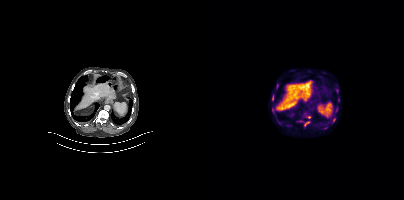
Left: CT. Right: PSMA PET, same axial level, 18F tracer. Slice position z = -1165 mm.
Coordinates are pixels of the whole 404×200 image, on the PET (right) panel. PSMA-avid tumor lesion bounding boxes (partial; 1 more focus not listed):
| # | x0 | y0 | x1 | y1 |
|---|---|---|---|---|
| 1 | 323 | 123 | 329 | 129 |
| 2 | 276 | 119 | 285 | 125 |
| 3 | 271 | 108 | 276 | 115 |
| 4 | 304 | 121 | 309 | 126 |
| 5 | 335 | 88 | 338 | 93 |
| 6 | 276 | 101 | 281 | 107 |
| 7 | 272 | 94 | 274 | 100 |
| 8 | 306 | 116 | 310 | 118 |
| 9 | 333 | 118 | 335 | 122 |
| 10 | 276 | 84 | 278 | 88 |
| 11 | 335 | 107 | 337 | 111 |
Small PSMA-avid foci (2 to 4 PET voxels across) near (center x, center y): (338, 100); (300, 120).